Two-panel axial: CT | PSMA PET, 18F tracer. Slice 165 of 263.
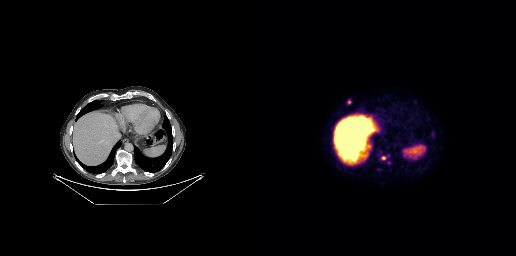
Coordinates are pixels of the whole 516×256 image, on the PET (right) panel. PSMA-avid tumor lesion bounding boxes (x0, y0)-(x1, y1): (381, 156)-(385, 160) / (347, 100)-(351, 103).